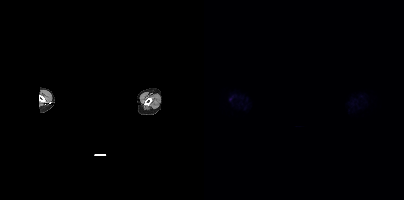
Two-panel axial: CT | PSMA PET, 18F-PSMA tracer. The head region is masked for de-identification. Negative for PSMA-avid disease on this slice.